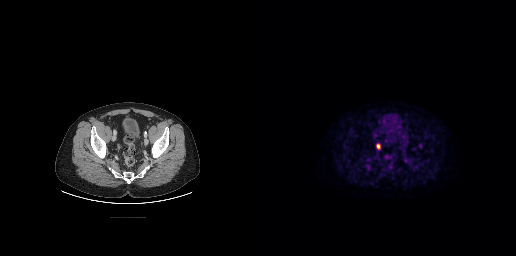
Technique: Paired axial CT (left) and PSMA PET (right), [18F]PSMA-1007 tracer. slice position z = -677 mm. PET matrix 256×256, 2.7 mm in-plane voxel size.
Findings: Coordinates are pixels of the whole 516×256 image, on the PET (right) panel. PSMA-avid tumor lesion bounding box (x0,y0,x1,y1): [376,143,380,149].